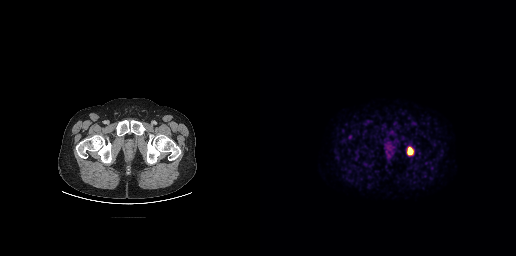
- Paired axial CT (left) and PSMA PET (right), 18F-PSMA tracer
- acquired on GE Discovery 690
- slice 41 of 263
Findings: Coordinates are pixels of the whole 516×256 image, on the PET (right) panel. PSMA-avid tumor lesion bounding box (x1, y1, x2, y2): x1=407 y1=146 x2=413 y2=154.